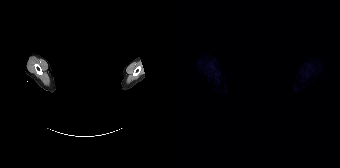
{"modality":"PSMA PET/CT","view":"axial","tracer":"18F","image_size":[340,168],"boxes_on":"pet_panel","coord_format":"x0,y0,x1,y1","de-identification":"facial region redacted","psma_avid_lesions":false}